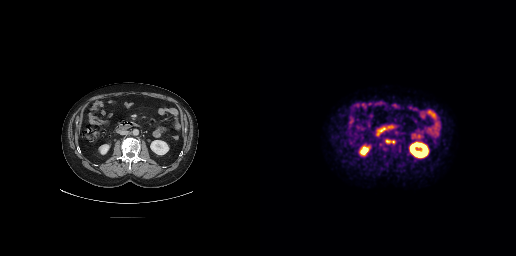
- Paired axial CT (left) and PSMA PET (right), [18F]PSMA-1007 tracer
- acquired on GE Discovery 690
Findings: Coordinates are pixels of the whole 516×256 image, on the PET (right) panel. PSMA-avid tumor lesion bounding box (x1, y1, x2, y2): x1=385 y1=139 x2=394 y2=143.